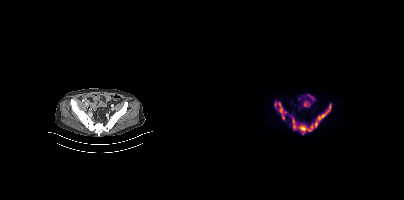
Coordinates are pixels of the whole 404×200 image, on the PET (right) panel. PSMA-avid tumor lesion bounding boxes (x0,y0,x1,y1): [292,104,331,134], [274,102,286,119].